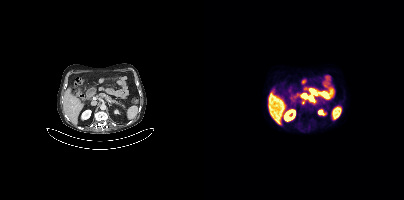
Findings: Coordinates are pixels of the whole 404×200 image, on the PET (right) panel. PSMA-avid tumor lesion bounding box (x1, y1, x2, y2): x1=301 y1=100 x2=305 y2=104. Small PSMA-avid focus (2 to 4 PET voxels across) near (center x, center y): (302, 95).
Technique: Left: CT. Right: PSMA PET, same axial level, [18F]PSMA-1007 tracer. slice 200 of 395.